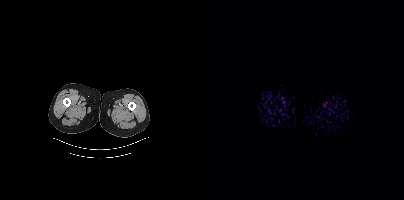
Findings: No PSMA-avid tumor lesions on this slice.
- Left: CT. Right: PSMA PET, same axial level, 18F-PSMA tracer
- slice position z = -1563 mm